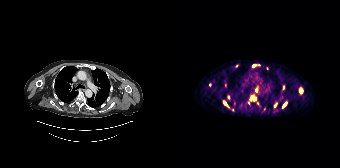
Coordinates are pixels of the whole 340×168 image, on the PET (right) panel. (showing 12 of 17 foci) PSMA-avid tumor lesion bounding boxes (x1, y1, x2, y2): x1=250 y1=95 x2=256 y2=100; x1=299 y1=88 x2=302 y2=93; x1=223 y1=101 x2=227 y2=105; x1=283 y1=103 x2=286 y2=107. Small PSMA-avid foci (2 to 4 PET voxels across) near (center x, center y): (275, 105); (254, 65); (258, 64); (225, 85); (228, 97); (256, 90); (232, 110); (236, 65).